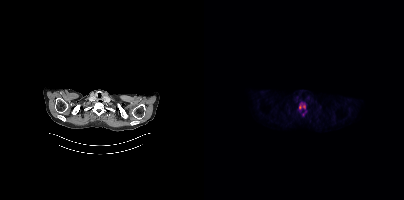
Findings: Coordinates are pixels of the whole 404×200 image, on the PET (right) panel. (showing 1 of 2 foci) PSMA-avid tumor lesion bounding box (x1, y1, x2, y2): x1=299 y1=103 x2=305 y2=109.
- Two-panel axial: CT | PSMA PET, [18F]PSMA-1007 tracer
- PET matrix 200×200, 4.1 mm in-plane voxel size